An anonymization step blacked out a rectangle over the head in this scan. Two-panel axial: CT | PSMA PET, 68Ga-PSMA tracer. Acquired on Siemens Biograph 64-4R TruePoint. Slice position z = -728 mm. PET matrix 168×168, 4.1 mm in-plane voxel size.
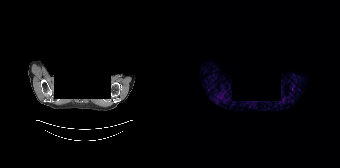
No PSMA-avid tumor lesions on this slice.